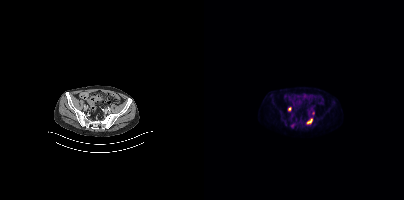
- Paired axial CT (left) and PSMA PET (right), [18F]PSMA-1007 tracer
Findings: Coordinates are pixels of the whole 404×200 image, on the PET (right) panel. PSMA-avid tumor lesion bounding box (x0, y0)-(x1, y1): (306, 118)-(312, 124).